modality: PSMA PET/CT | tracer: 18F | view: axial
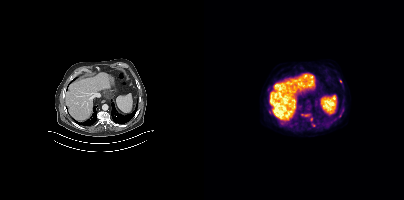
Coordinates are pixels of the whole 404×200 image, on the PET (right) panel. PSMA-avid tumor lesion bounding boxes (x0, y0)-(x1, y1): (302, 114)-(309, 116) | (339, 113)-(341, 117). Small PSMA-avid foci (2 to 4 PET voxels across) near (center x, center y): (313, 124) | (270, 111) | (311, 119) | (340, 81) | (342, 110) | (268, 89).